Technique: Left: CT. Right: PSMA PET, same axial level, 18F tracer. acquired on Siemens Biograph mCT Flow 20. PET matrix 200×200, 4.1 mm in-plane voxel size.
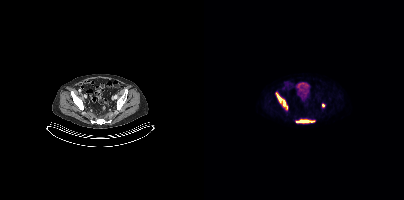
Findings: Coordinates are pixels of the whole 404×200 image, on the PET (right) panel. PSMA-avid tumor lesion bounding boxes (x0,y0,x1,y1): [276,93,287,109]; [296,120,314,122]. Small PSMA-avid focus (2 to 4 PET voxels across) near (center x, center y): (323, 105).